Two-panel axial: CT | PSMA PET, 18F-PSMA tracer. Acquired on Siemens Biograph mCT Flow 20. Slice position z = -1246 mm.
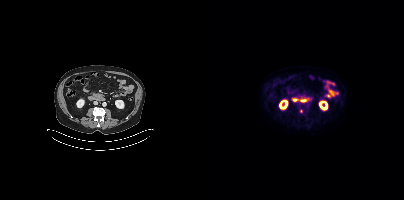
Coordinates are pixels of the whole 404×200 image, on the PET (right) panel. Small PSMA-avid focus (2 to 4 PET voxels across) near (center x, center y): (301, 111).